modality: PSMA PET/CT | tracer: [18F]PSMA-1007 | view: axial
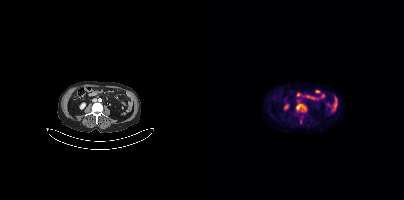
Coordinates are pixels of the whole 404×200 image, on the PET (right) panel. PSMA-avid tumor lesion bounding box (x0,y0,x1,y1): [296,103,306,111].